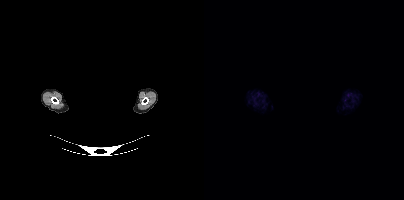
{"image_size":[404,200],"boxes_on":"pet_panel","coord_format":"x0,y0,x1,y1","psma_avid_lesions":false,"modality":"PSMA PET/CT","view":"axial","tracer":"18F-PSMA","redaction":"facial region redacted"}